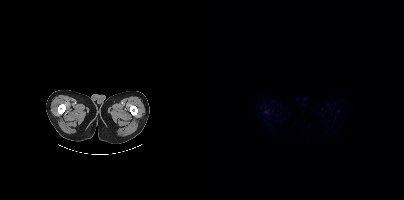
{"modality":"PSMA PET/CT","view":"axial","tracer":"18F","image_size":[404,200],"boxes_on":"pet_panel","coord_format":"x0,y0,x1,y1","lesion_bboxes":[],"small_foci_centers":[[265,111]]}